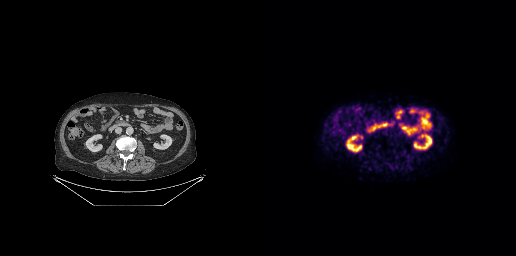
This slice has no annotated PSMA-avid lesion.